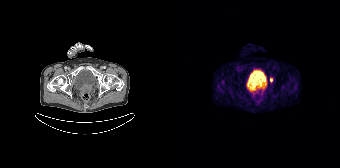
Findings: Coordinates are pixels of the whole 340×168 image, on the PET (right) panel. Small PSMA-avid focus (2 to 4 PET voxels across) near (center x, center y): (271, 79).
Technique: Paired axial CT (left) and PSMA PET (right), 68Ga tracer.